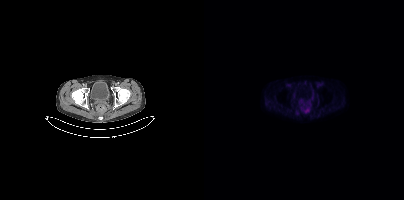
{"image_size":[404,200],"boxes_on":"pet_panel","coord_format":"x0,y0,x1,y1","lesion_bboxes":[[305,108,308,112]],"modality":"PSMA PET/CT","view":"axial","tracer":"18F"}